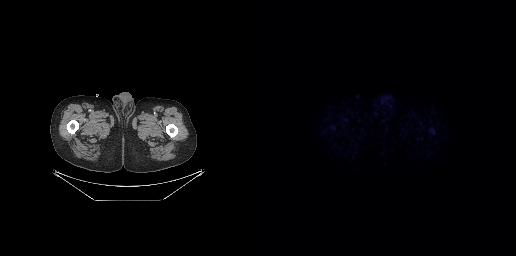
Negative for PSMA-avid disease on this slice.
modality: PSMA PET/CT | tracer: [18F]PSMA-1007 | view: axial